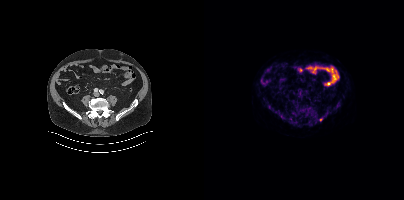
{"modality":"PSMA PET/CT","view":"axial","tracer":"18F","image_size":[404,200],"boxes_on":"pet_panel","coord_format":"x0,y0,x1,y1","lesion_bboxes":[],"small_foci_centers":[[320,119]]}